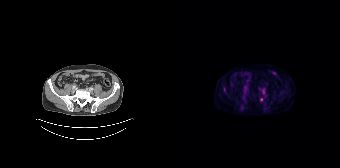
{"modality":"PSMA PET/CT","view":"axial","tracer":"18F-PSMA","image_size":[340,168],"boxes_on":"pet_panel","coord_format":"x0,y0,x1,y1","partial":true,"lesion_bboxes":[[224,87,225,91]],"small_foci_centers":[[263,91],[261,99],[245,89]]}